Paired axial CT (left) and PSMA PET (right), 18F tracer. Acquired on Siemens Biograph mCT Flow 20. PET matrix 200×200, 4.1 mm in-plane voxel size.
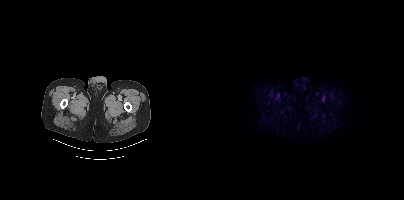
No tumor lesions annotated on this slice.